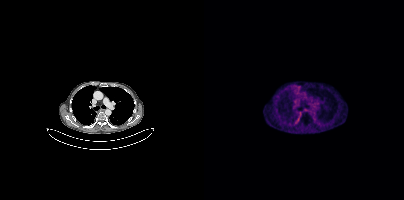
Technique: Paired axial CT (left) and PSMA PET (right), 68Ga tracer. slice 299 of 413. PET matrix 200×200, 4.1 mm in-plane voxel size.
Findings: No PSMA-avid tumor lesions on this slice.